Technique: Paired axial CT (left) and PSMA PET (right), 68Ga-PSMA tracer. acquired on Siemens Biograph 64-4R TruePoint. slice 152 of 195.
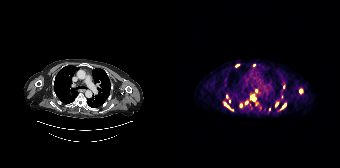
Findings: Coordinates are pixels of the whole 340×168 image, on the PET (right) panel. (showing 11 of 14 foci) PSMA-avid tumor lesion bounding boxes (x0, y0)-(x1, y1): (224, 103)-(233, 111); (251, 95)-(254, 100); (282, 104)-(285, 108). Small PSMA-avid foci (2 to 4 PET voxels across) near (center x, center y): (300, 91); (227, 96); (237, 65); (256, 90); (276, 104); (240, 105); (269, 109); (246, 102).